modality: PSMA PET/CT | tracer: 68Ga | view: axial | PET matrix: 256×256
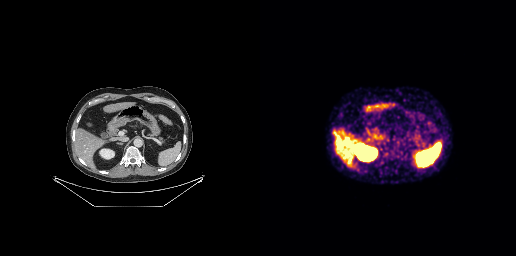
No tumor lesions annotated on this slice.